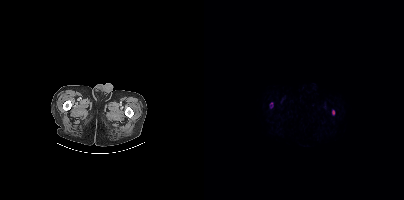
Coordinates are pixels of the whole 404×200 image, on the PET (right) panel. PSMA-avid tumor lesion bounding boxes (x1, y1, x2, y2): x1=332 y1=110 x2=334 y2=115 / x1=270 y1=103 x2=272 y2=108. Paired axial CT (left) and PSMA PET (right), 18F tracer. Slice 24 of 423.